Technique: Left: CT. Right: PSMA PET, same axial level, 18F tracer. slice 226 of 454.
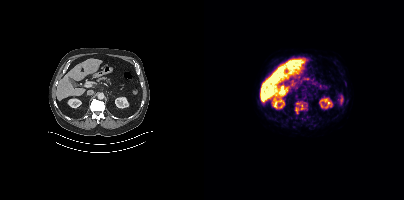
Findings: Coordinates are pixels of the whole 404×200 image, on the PET (right) panel. PSMA-avid tumor lesion bounding boxes (x0,y0,x1,y1): [296,102,305,109], [296,107,298,113].